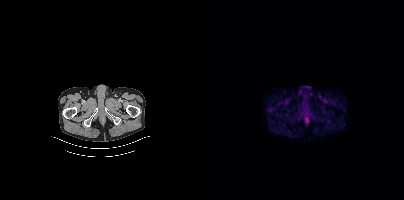
Only PSMA-avid lesion pieces thinner than 2 PET voxels on this slice (not listed). Paired axial CT (left) and PSMA PET (right), 18F tracer. Acquired on Siemens Biograph mCT Flow 20. Slice position z = -832 mm.